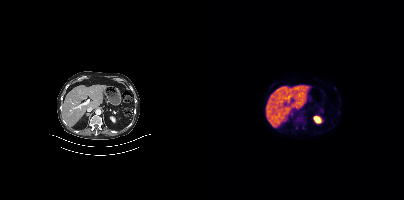
No tumor lesions annotated on this slice.